Left: CT. Right: PSMA PET, same axial level, [18F]PSMA-1007 tracer. Acquired on Siemens Biograph mCT Flow 20. Slice position z = -424 mm.
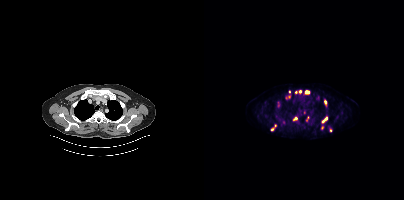
Coordinates are pixels of the whole 404×200 image, on the PET (right) panel. PSMA-avid tumor lesion bounding boxes (partial; 1 more focus not listed):
| # | x0 | y0 | x1 | y1 |
|---|---|---|---|---|
| 1 | 321 | 116 | 327 | 123 |
| 2 | 305 | 90 | 309 | 93 |
| 3 | 324 | 100 | 326 | 105 |
| 4 | 293 | 117 | 297 | 120 |
Small PSMA-avid foci (2 to 4 PET voxels across) near (center x, center y): (300, 91); (322, 127); (272, 129); (289, 91); (295, 92).